modality: PSMA PET/CT | tracer: [18F]PSMA-1007 | view: axial
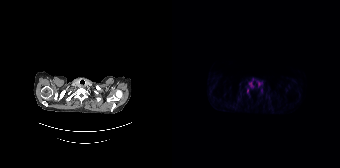
Coordinates are pixels of the whole 340×168 image, on the PET (right) panel. Small PSMA-avid focus (2 to 4 PET voxels across) near (center x, center y): (247, 90).